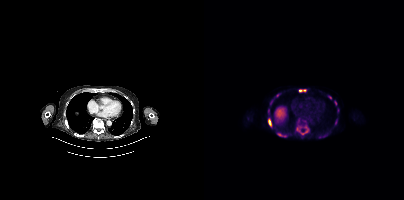
modality: PSMA PET/CT | tracer: [18F]PSMA-1007 | view: axial | PET matrix: 200×200
Coordinates are pixels of the whole 404×200 image, on the PET (right) panel. PSMA-avid tumor lesion bounding boxes (x0,y0,x1,y1): [277,132,287,137], [296,128,304,135], [268,119,271,126], [299,89,306,91], [328,95,331,99], [334,100,336,105], [268,109,269,113]. Small PSMA-avid foci (2 to 4 PET voxels across) near (center x, center y): (305, 127), (319, 137), (335, 123), (337, 111), (277, 95), (306, 131).